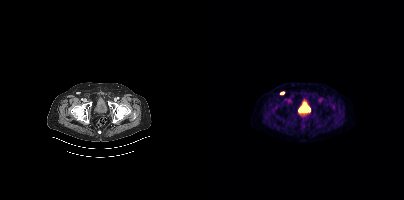
{"image_size":[404,200],"boxes_on":"pet_panel","coord_format":"x0,y0,x1,y1","lesion_bboxes":[[280,92,284,94]],"modality":"PSMA PET/CT","view":"axial","tracer":"18F"}